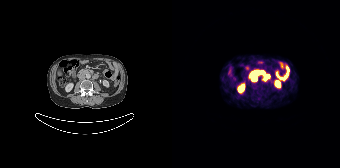
Technique: Left: CT. Right: PSMA PET, same axial level, [68Ga]Ga-PSMA-11 tracer. slice 69 of 165.
Findings: Coordinates are pixels of the whole 340×168 image, on the PET (right) panel. PSMA-avid tumor lesion bounding boxes (x0,y0,x1,y1): [252,71,260,80] [264,75,269,80].